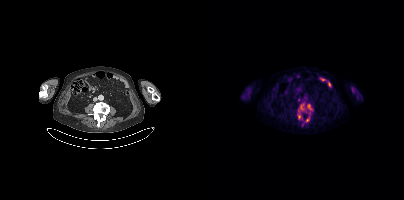
Paired axial CT (left) and PSMA PET (right), [18F]PSMA-1007 tracer. Slice 162 of 401. PET matrix 200×200, 4.1 mm in-plane voxel size. Coordinates are pixels of the whole 404×200 image, on the PET (right) panel. (showing 4 of 5 foci) PSMA-avid tumor lesion bounding boxes (x1, y1, x2, y2): x1=297 y1=103 x2=306 y2=119 | x1=307 y1=104 x2=313 y2=110 | x1=306 y1=116 x2=309 y2=122. Small PSMA-avid focus (2 to 4 PET voxels across) near (center x, center y): (309, 113).